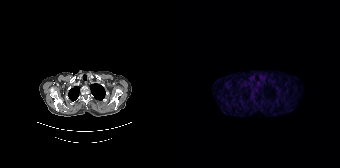
- Paired axial CT (left) and PSMA PET (right), 68Ga tracer
- acquired on Siemens Biograph 64-4R TruePoint
Findings: No PSMA-avid tumor lesions on this slice.